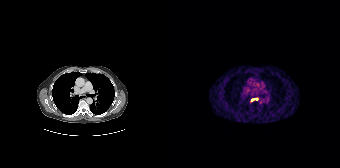
Findings: Coordinates are pixels of the whole 340×168 image, on the PET (right) panel. Small PSMA-avid foci (2 to 4 PET voxels across) near (center x, center y): (252, 99); (256, 98).
- Paired axial CT (left) and PSMA PET (right), 68Ga tracer
- slice 135 of 195